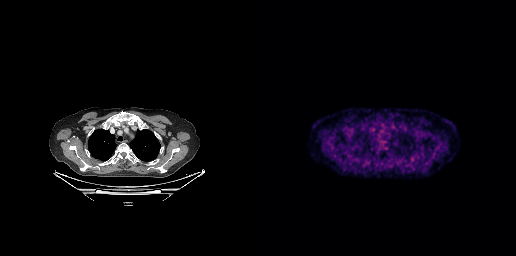
No PSMA-avid tumor lesions on this slice.